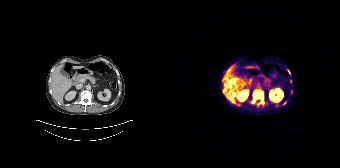
Findings: Coordinates are pixels of the whole 340×168 image, on the PET (right) panel. PSMA-avid tumor lesion bounding boxes (x0,y0,x1,y1): [252,90,263,103], [235,102,240,106]. Small PSMA-avid foci (2 to 4 PET voxels across) near (center x, center y): (284, 102), (289, 71), (223, 90), (222, 79), (290, 81).
Technique: Paired axial CT (left) and PSMA PET (right), 68Ga tracer. acquired on Siemens Biograph 64-4R TruePoint. slice position z = -505 mm.